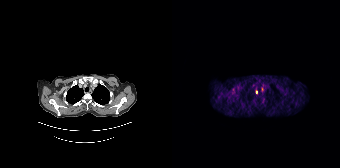
- Paired axial CT (left) and PSMA PET (right), [68Ga]Ga-PSMA-11 tracer
- PET matrix 168×168, 4.1 mm in-plane voxel size
Findings: Coordinates are pixels of the whole 340×168 image, on the PET (right) panel. (showing 1 of 2 foci) Small PSMA-avid focus (2 to 4 PET voxels across) near (center x, center y): (256, 91).